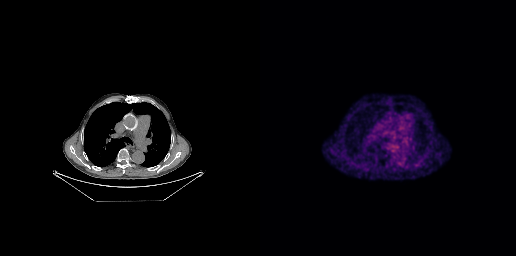
No PSMA-avid tumor lesions on this slice.